modality: PSMA PET/CT | tracer: 68Ga | view: axial | PET matrix: 168×168
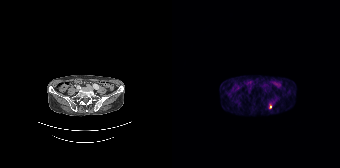
Coordinates are pixels of the whole 340×168 image, on the PET (right) panel. Small PSMA-avid focus (2 to 4 PET voxels across) near (center x, center y): (270, 106).